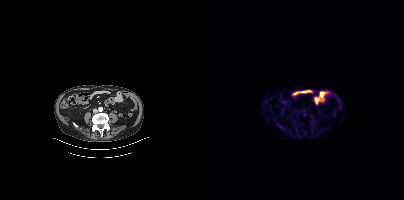
Coordinates are pixels of the whole 404×200 image, on the PET (right) panel. PSMA-avid tumor lesion bounding box (x0,y0,x1,y1): [277,123,282,128].